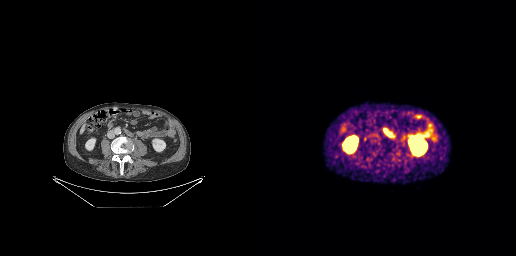
No PSMA-avid tumor lesions on this slice.